Paired axial CT (left) and PSMA PET (right), 18F tracer. Slice position z = -220 mm. PET matrix 200×200, 4.1 mm in-plane voxel size. De-identified by setting a box covering the face to black before release.
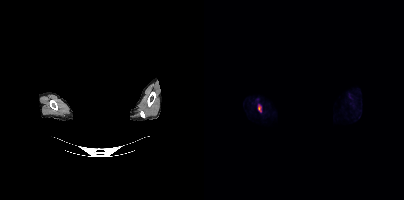
Coordinates are pixels of the whole 404×200 image, on the PET (right) panel. PSMA-avid tumor lesion bounding boxes (partial; 1 more focus not listed):
| # | x0 | y0 | x1 | y1 |
|---|---|---|---|---|
| 1 | 257 | 103 | 262 | 112 |